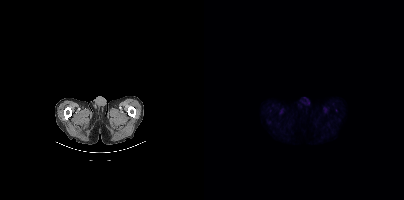
- Paired axial CT (left) and PSMA PET (right), [18F]PSMA-1007 tracer
- slice 26 of 435
- PET matrix 200×200, 4.1 mm in-plane voxel size
Findings: No tumor lesions annotated on this slice.